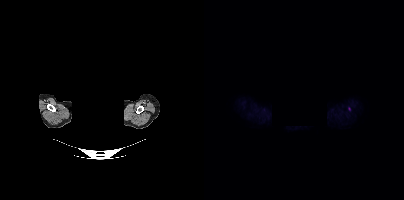
Findings: Coordinates are pixels of the whole 404×200 image, on the PET (right) panel. Small PSMA-avid focus (2 to 4 PET voxels across) near (center x, center y): (349, 108).
Technique: Left: CT. Right: PSMA PET, same axial level, 18F tracer. acquired on Siemens Biograph mCT Flow 20.
Note: An anonymization step blacked out a rectangle over the head in this scan.